Left: CT. Right: PSMA PET, same axial level, 18F-PSMA tracer. PET matrix 200×200, 4.1 mm in-plane voxel size.
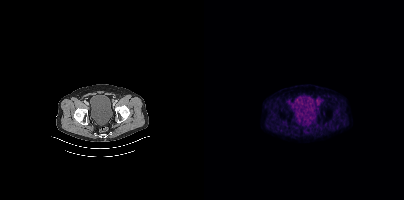
Only PSMA-avid lesion pieces thinner than 2 PET voxels on this slice (not listed).